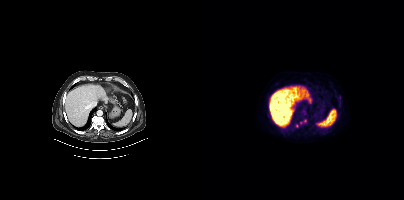
{"modality":"PSMA PET/CT","view":"axial","tracer":"[18F]PSMA-1007","image_size":[404,200],"boxes_on":"pet_panel","coord_format":"x0,y0,x1,y1","partial":true,"lesion_bboxes":[],"small_foci_centers":[[297,125],[304,121]]}